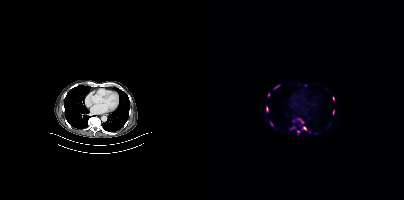
Coordinates are pixels of the whole 404×200 image, on the PET (right) panel. PSMA-avid tumor lesion bounding boxes:
| # | x0 | y0 | x1 | y1 |
|---|---|---|---|---|
| 1 | 301 | 126 | 306 | 130 |
| 2 | 298 | 118 | 303 | 124 |
| 3 | 266 | 106 | 268 | 112 |
| 4 | 290 | 126 | 294 | 129 |
| 5 | 297 | 130 | 300 | 134 |
| 6 | 333 | 110 | 334 | 114 |
Small PSMA-avid foci (2 to 4 PET voxels across) near (center x, center y): (268, 94); (333, 98); (271, 124); (276, 86).
Two-panel axial: CT | PSMA PET, 18F-PSMA tracer. Acquired on Siemens Biograph mCT Flow 20. PET matrix 200×200, 4.1 mm in-plane voxel size.